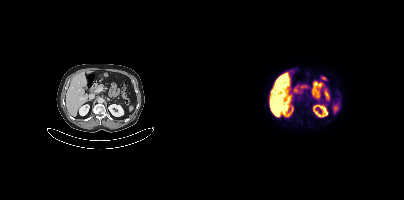
Findings: Coordinates are pixels of the whole 404×200 image, on the PET (right) panel. PSMA-avid tumor lesion bounding box (x1, y1, x2, y2): x1=296 y1=96 x2=300 y2=101. Small PSMA-avid focus (2 to 4 PET voxels across) near (center x, center y): (310, 99).
Technique: Two-panel axial: CT | PSMA PET, 18F tracer.